Technique: Two-panel axial: CT | PSMA PET, 68Ga-PSMA tracer. acquired on Siemens Biograph 64-4R TruePoint. slice 15 of 165. PET matrix 168×168, 4.1 mm in-plane voxel size.
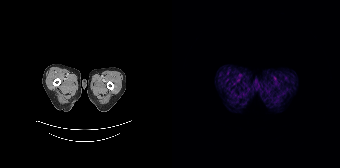
Findings: No PSMA-avid tumor lesions on this slice.